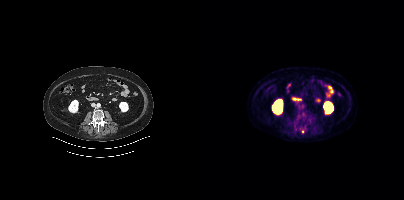
Coordinates are pixels of the whole 404×200 image, on the PET (right) panel. Small PSMA-avid focus (2 to 4 PET voxels across) near (center x, center y): (302, 131).